Left: CT. Right: PSMA PET, same axial level, 18F-PSMA tracer. Acquired on Siemens Biograph mCT Flow 20. Slice 49 of 431.
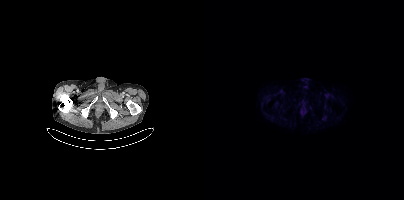
No PSMA-avid tumor lesions on this slice.